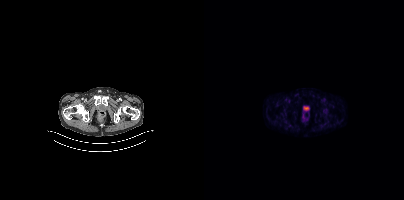
Paired axial CT (left) and PSMA PET (right), 18F tracer. No tumor lesions annotated on this slice.